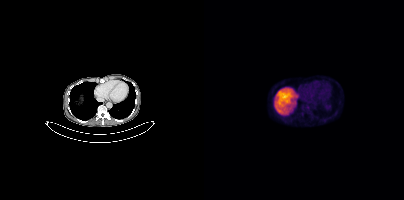
Coordinates are pixels of the whole 404×200 image, on the PET (right) panel. Small PSMA-avid foci (2 to 4 PET voxels across) near (center x, center y): (307, 107); (302, 114).